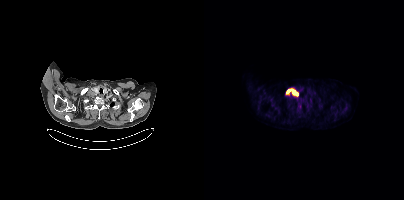
{"modality":"PSMA PET/CT","view":"axial","tracer":"18F-PSMA","image_size":[404,200],"boxes_on":"pet_panel","coord_format":"x0,y0,x1,y1","lesion_bboxes":[[286,89,298,95]]}